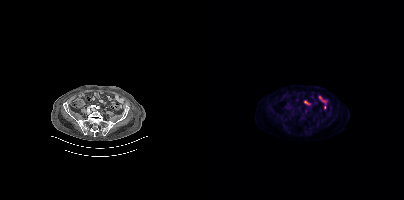
Paired axial CT (left) and PSMA PET (right), [18F]PSMA-1007 tracer. Slice 103 of 344. PET matrix 200×200, 4.1 mm in-plane voxel size. No PSMA-avid tumor lesions on this slice.